Technique: Two-panel axial: CT | PSMA PET, 18F tracer.
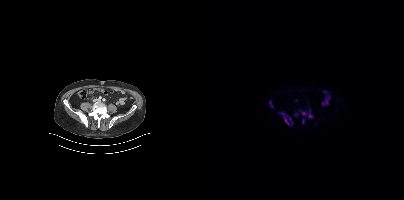
Findings: Coordinates are pixels of the whole 404×200 image, on the PET (right) panel. PSMA-avid tumor lesion bounding boxes (x1, y1, x2, y2): x1=279 y1=112 x2=292 y2=125 / x1=299 y1=109 x2=312 y2=117 / x1=302 y1=118 x2=304 y2=124 / x1=269 y1=101 x2=272 y2=106.